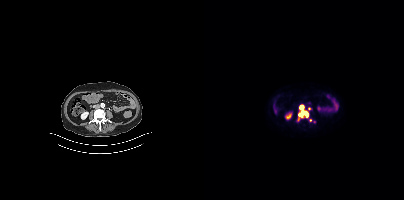
Findings: Coordinates are pixels of the whole 404×200 image, on the PET (right) panel. PSMA-avid tumor lesion bounding box (x0, y0)-(x1, y1): (298, 106)-(308, 117). Small PSMA-avid foci (2 to 4 PET voxels across) near (center x, center y): (309, 108) | (310, 120).
- Paired axial CT (left) and PSMA PET (right), 18F tracer
- acquired on Siemens Biograph mCT Flow 20
- slice position z = -696 mm